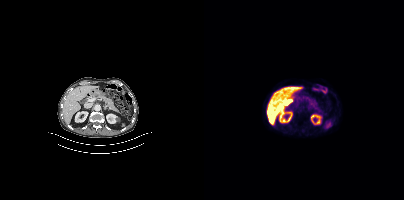
No PSMA-avid tumor lesions on this slice.